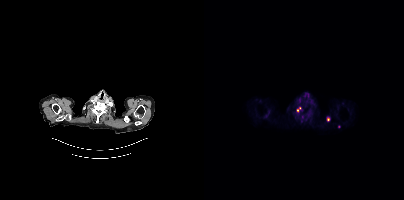
Left: CT. Right: PSMA PET, same axial level, 68Ga tracer. Acquired on Siemens Biograph mCT Flow 20. Slice 347 of 409. Coordinates are pixels of the whole 404×200 image, on the PET (right) panel. PSMA-avid tumor lesion bounding box (x1, y1, x2, y2): x1=327 y1=117 x2=329 y2=121. Small PSMA-avid foci (2 to 4 PET voxels across) near (center x, center y): (299, 108) / (297, 110).